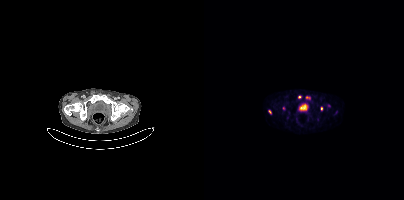
{"modality":"PSMA PET/CT","view":"axial","tracer":"68Ga-PSMA","image_size":[404,200],"boxes_on":"pet_panel","coord_format":"x0,y0,x1,y1","partial":true,"lesion_bboxes":[[306,96,310,99]],"small_foci_centers":[[270,111],[321,108],[299,96]]}